Paired axial CT (left) and PSMA PET (right), 18F-PSMA tracer. Slice position z = -174 mm. PET matrix 200×200, 4.1 mm in-plane voxel size.
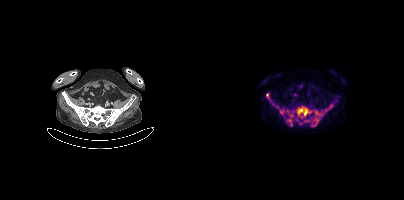
Coordinates are pixels of the whole 404×200 image, on the PET (right) panel. PSMA-avid tumor lesion bounding boxes (partial; 2 more foci not listed):
| # | x0 | y0 | x1 | y1 |
|---|---|---|---|---|
| 1 | 297 | 108 | 307 | 121 |
| 2 | 311 | 115 | 321 | 126 |
| 3 | 284 | 114 | 293 | 126 |
| 4 | 304 | 119 | 310 | 122 |
| 5 | 266 | 93 | 268 | 97 |
Small PSMA-avid foci (2 to 4 PET voxels across) near (center x, center y): (300, 123); (273, 104); (276, 106).